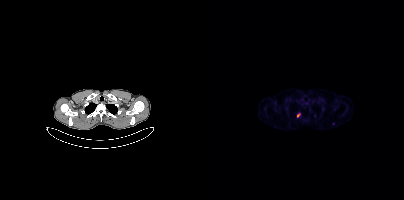
Findings: Coordinates are pixels of the whole 404×200 image, on the PET (right) panel. (showing 1 of 2 foci) PSMA-avid tumor lesion bounding box (x0,y0,x1,y1): [297,113,300,117].
- Paired axial CT (left) and PSMA PET (right), 68Ga-PSMA tracer
- slice position z = -1130 mm